modality: PSMA PET/CT | tracer: 68Ga | view: axial
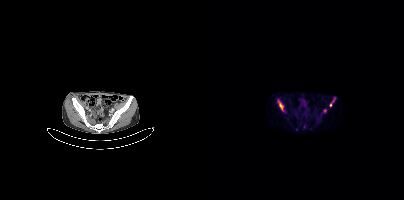
Coordinates are pixels of the whole 404×200 image, on the PET (right) panel. (showing 3 of 5 foci) PSMA-avid tumor lesion bounding boxes (x0, y0)-(x1, y1): (278, 101)-(285, 111) / (329, 97)-(335, 106). Small PSMA-avid focus (2 to 4 PET voxels across) near (center x, center y): (324, 110).